de-identification: facial region redacted | modality: PSMA PET/CT | tracer: 18F | view: axial | PET matrix: 200×200
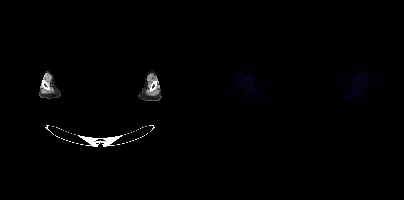
No tumor lesions annotated on this slice.